Technique: Left: CT. Right: PSMA PET, same axial level, 18F-PSMA tracer. PET matrix 256×256, 2.7 mm in-plane voxel size.
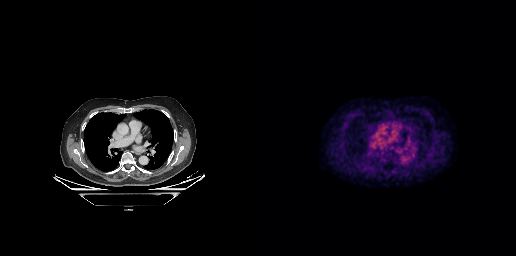
Findings: No tumor lesions annotated on this slice.